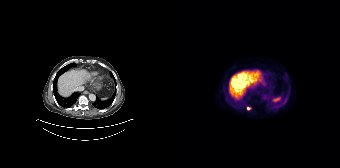
Technique: Paired axial CT (left) and PSMA PET (right), [18F]PSMA-1007 tracer. acquired on Siemens Biograph 64-4R TruePoint. PET matrix 168×168, 4.1 mm in-plane voxel size.
Findings: Coordinates are pixels of the whole 340×168 image, on the PET (right) panel. PSMA-avid tumor lesion bounding box (x0, y0)-(x1, y1): (247, 107)-(251, 110).